Left: CT. Right: PSMA PET, same axial level, 18F-PSMA tracer. Acquired on Siemens Biograph mCT Flow 20. Slice position z = -877 mm.
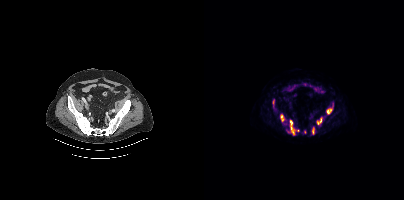
Coordinates are pixels of the whole 404×200 image, on the PET (right) panel. PSMA-avid tumor lesion bounding boxes (x0,y0,x1,y1): [290,120,295,134]; [326,107,332,114]; [280,114,284,121]; [317,119,321,124]; [312,127,314,134]; [273,100,274,104]. Small PSMA-avid foci (2 to 4 PET voxels across) near (center x, center y): (298, 130); (304, 132).